Technique: Left: CT. Right: PSMA PET, same axial level, 18F-PSMA tracer. PET matrix 256×256, 2.7 mm in-plane voxel size.
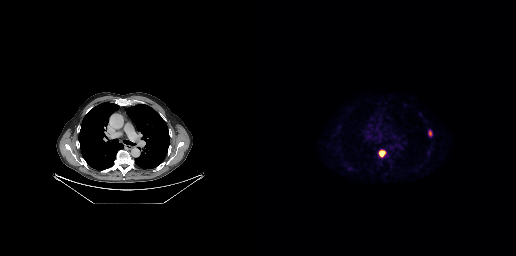
Findings: Coordinates are pixels of the whole 516×256 image, on the PET (right) panel. PSMA-avid tumor lesion bounding boxes (x0,y0,x1,y1): [378,149,386,157] [428,130,432,136].